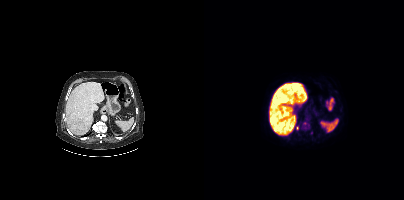
Coordinates are pixels of the whole 404×200 image, on the PET (right) panel. Small PSMA-avid foci (2 to 4 PET voxels across) near (center x, center y): (297, 128), (304, 123). Two-panel axial: CT | PSMA PET, [18F]PSMA-1007 tracer. Slice position z = -1138 mm. PET matrix 200×200, 4.1 mm in-plane voxel size.